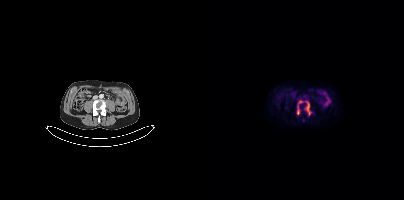
Findings: Coordinates are pixels of the whole 404×200 image, on the PET (right) panel. PSMA-avid tumor lesion bounding boxes (x1, y1, x2, y2): x1=305 y1=101 x2=311 y2=115 | x1=297 y1=100 x2=302 y2=114.
- Two-panel axial: CT | PSMA PET, 18F tracer